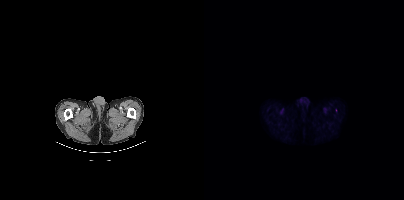
Paired axial CT (left) and PSMA PET (right), [18F]PSMA-1007 tracer. Acquired on Siemens Biograph mCT Flow 20. Only PSMA-avid lesion pieces thinner than 2 PET voxels on this slice (not listed).